modality: PSMA PET/CT | tracer: 18F | view: axial
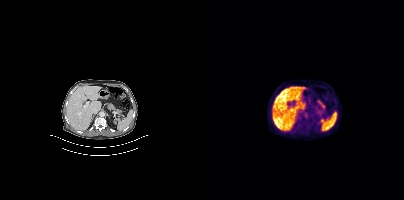
No tumor lesions annotated on this slice.